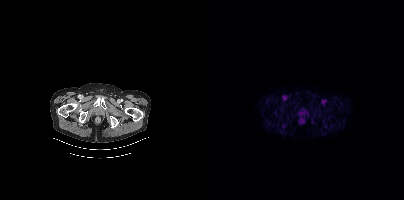
No tumor lesions annotated on this slice.